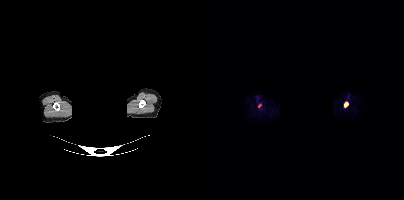
Coordinates are pixels of the whole 404×200 image, on the PET (right) panel. PSMA-avid tumor lesion bounding box (x1, y1, x2, y2): x1=344 y1=102 x2=348 y2=107. Small PSMA-avid focus (2 to 4 PET voxels across) near (center x, center y): (259, 105).
de-identification: rectangular block over head set to black | modality: PSMA PET/CT | tracer: [18F]PSMA-1007 | view: axial | PET matrix: 200×200